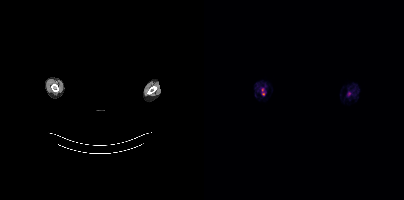
No PSMA-avid tumor lesions on this slice.
Facial anatomy redacted by setting a rectangular region of the head to black.